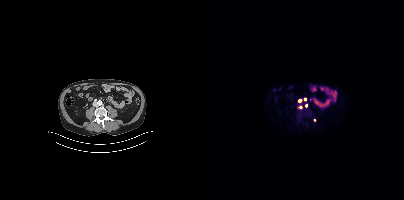
Left: CT. Right: PSMA PET, same axial level, 18F-PSMA tracer. Acquired on Siemens Biograph mCT Flow 20. Slice position z = -1230 mm. PET matrix 200×200, 4.1 mm in-plane voxel size. Coordinates are pixels of the whole 404×200 image, on the PET (right) panel. (showing 4 of 5 foci) Small PSMA-avid foci (2 to 4 PET voxels across) near (center x, center y): (300, 100) / (304, 99) / (300, 106) / (306, 105).